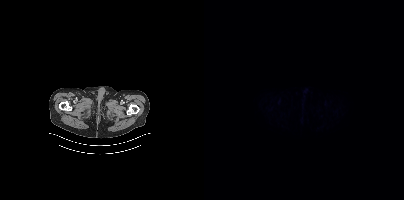
No tumor lesions annotated on this slice.